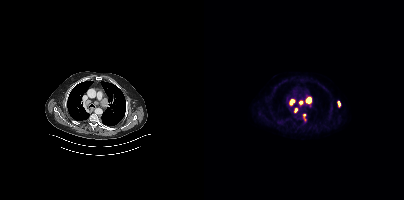
Coordinates are pixels of the whole 404×200 image, on the PET (right) panel. PSMA-avid tumor lesion bounding boxes (x1, y1, x2, y2): x1=305 y1=96 x2=311 y2=103 / x1=289 y1=99 x2=295 y2=105 / x1=299 y1=100 x2=303 y2=105 / x1=294 y1=108 x2=297 y2=112 / x1=303 y1=114 x2=305 y2=120 / x1=338 y1=101 x2=340 y2=106.
modality: PSMA PET/CT | tracer: 18F | view: axial | PET matrix: 200×200